Technique: Two-panel axial: CT | PSMA PET, 18F tracer. slice position z = -1195 mm. PET matrix 200×200, 4.1 mm in-plane voxel size.
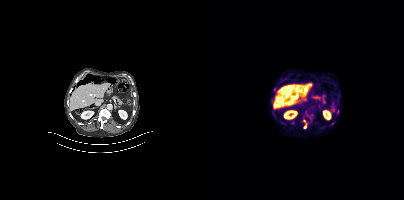
Findings: Coordinates are pixels of the whole 404×200 image, on the PET (right) panel. (showing 7 of 10 foci) PSMA-avid tumor lesion bounding boxes (x0, y0)-(x1, y1): (303, 119)-(308, 128); (336, 93)-(340, 98); (270, 97)-(273, 104); (279, 119)-(286, 125); (306, 114)-(312, 118). Small PSMA-avid foci (2 to 4 PET voxels across) near (center x, center y): (274, 89); (332, 123).